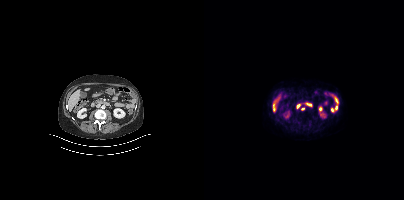
- Two-panel axial: CT | PSMA PET, 18F-PSMA tracer
- acquired on Siemens Biograph mCT Flow 20
- slice position z = -718 mm
- PET matrix 200×200, 4.1 mm in-plane voxel size
Findings: Coordinates are pixels of the whole 404×200 image, on the PET (right) panel. Small PSMA-avid focus (2 to 4 PET voxels across) near (center x, center y): (302, 108).